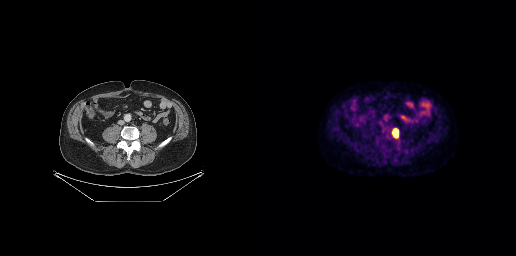
Coordinates are pixels of the whole 516×256 image, on the PET (right) panel. PSMA-avid tumor lesion bounding box (x0, y0)-(x1, y1): (393, 129)-(398, 137).